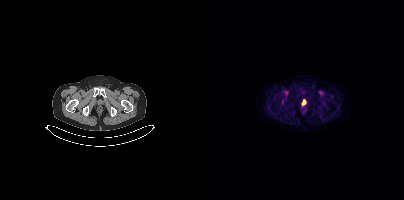
Coordinates are pixels of the whole 404×200 image, on the PET (right) panel. Small PSMA-avid foci (2 to 4 PET voxels across) near (center x, center y): (304, 101) | (302, 103).